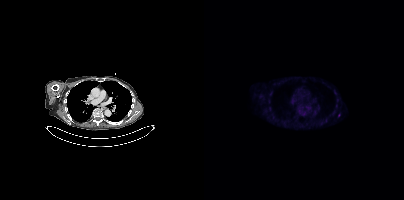
Coordinates are pixels of the whole 404×200 image, on the PET (right) panel. (showing 1 of 2 foci) Small PSMA-avid focus (2 to 4 PET voxels across) near (center x, center y): (338, 115).